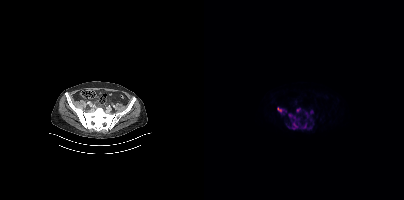
Coordinates are pixels of the whole 404×200 image, on the PET (right) panel. PSMA-avid tumor lesion bounding boxes (x0,y0,x1,y1): [288,110,313,129], [277,108,286,113]. Small PSMA-avid focus (2 to 4 PET voxels across) near (center x, center y): (297, 110).